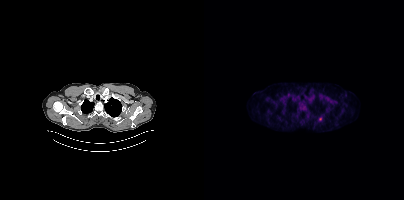
Two-panel axial: CT | PSMA PET, 18F-PSMA tracer. Slice 363 of 448. Coordinates are pixels of the whole 404×200 image, on the PET (right) panel. Small PSMA-avid focus (2 to 4 PET voxels across) near (center x, center y): (320, 118).